modality: PSMA PET/CT | tracer: 18F | view: axial
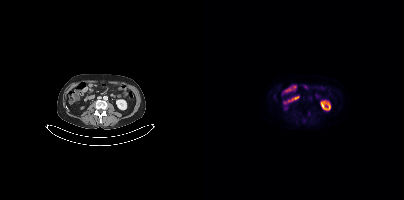
This slice has no annotated PSMA-avid lesion.